Technique: Paired axial CT (left) and PSMA PET (right), [18F]PSMA-1007 tracer. PET matrix 168×168, 4.1 mm in-plane voxel size.
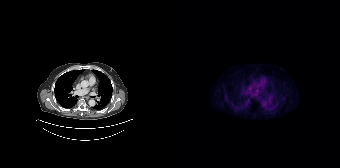
Findings: No tumor lesions annotated on this slice.